Left: CT. Right: PSMA PET, same axial level, 18F tracer. Slice position z = -900 mm. PET matrix 200×200, 4.1 mm in-plane voxel size.
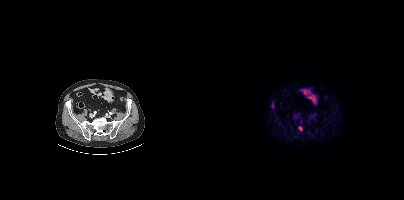
Coordinates are pixels of the whole 404×200 image, on the PET (right) panel. PSMA-avid tumor lesion bounding box (x0, y0)-(x1, y1): (299, 126)-(302, 130).